modality: PSMA PET/CT | tracer: [18F]PSMA-1007 | view: axial | PET matrix: 200×200
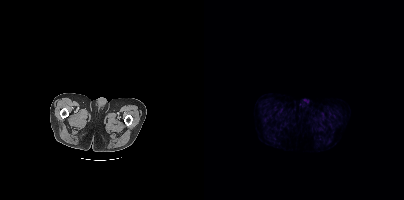
This slice has no annotated PSMA-avid lesion.